Technique: Two-panel axial: CT | PSMA PET, [18F]PSMA-1007 tracer. slice position z = -1376 mm. PET matrix 200×200, 4.1 mm in-plane voxel size.
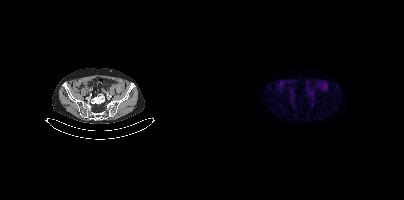
Findings: Negative for PSMA-avid disease on this slice.